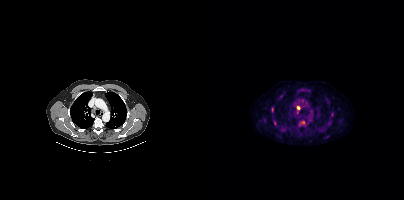
- Two-panel axial: CT | PSMA PET, 18F-PSMA tracer
Findings: Coordinates are pixels of the whole 404×200 image, on the PET (right) panel. Small PSMA-avid foci (2 to 4 PET voxels across) near (center x, center y): (298, 107) / (303, 122) / (272, 108).